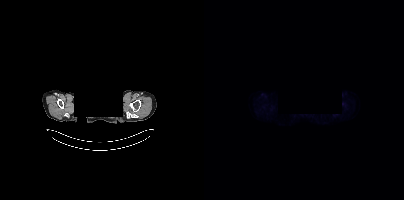
Negative for PSMA-avid disease on this slice.
deidentification: head region blanked (face removed) | modality: PSMA PET/CT | tracer: 18F-PSMA | view: axial